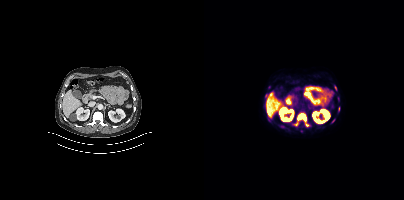
Coordinates are pixels of the whole 404×200 image, on the PET (right) panel. PSMA-avid tumor lesion bounding boxes (partial; 2 more foci not listed):
| # | x0 | y0 | x1 | y1 |
|---|---|---|---|---|
| 1 | 294 | 114 | 308 | 126 |
Small PSMA-avid foci (2 to 4 PET voxels across) near (center x, center y): (333, 120); (335, 87).
Left: CT. Right: PSMA PET, same axial level, [18F]PSMA-1007 tracer. Acquired on Siemens Biograph mCT Flow 20. Slice position z = -1204 mm.